Paired axial CT (left) and PSMA PET (right), [68Ga]Ga-PSMA-11 tracer. PET matrix 256×256, 2.7 mm in-plane voxel size.
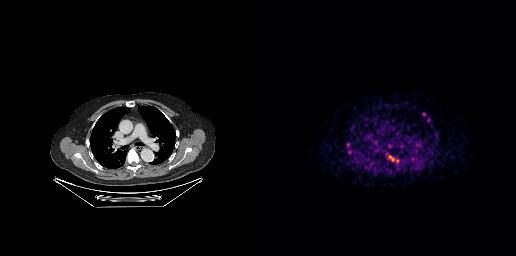
Coordinates are pixels of the whole 516×256 image, on the PET (right) panel. Small PSMA-avid foci (2 to 4 PET voxels across) near (center x, center y): (424, 114) / (349, 152).